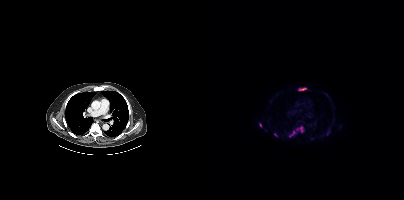
Paired axial CT (left) and PSMA PET (right), 18F tracer.
Coordinates are pixels of the whole 404×200 image, on the PET (right) panel. PSMA-avid tumor lesion bounding boxes (partial; 1 more focus not listed):
| # | x0 | y0 | x1 | y1 |
|---|---|---|---|---|
| 1 | 299 | 87 | 306 | 90 |
| 2 | 289 | 131 | 294 | 137 |
| 3 | 300 | 127 | 302 | 131 |
| 4 | 259 | 123 | 261 | 127 |
Small PSMA-avid focus (2 to 4 PET voxels across) near (center x, center y): (275, 134).